Technique: Two-panel axial: CT | PSMA PET, 18F tracer.
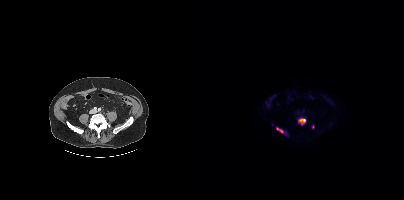
Findings: Coordinates are pixels of the whole 404×200 image, on the PET (right) panel. PSMA-avid tumor lesion bounding boxes (x0, y0)-(x1, y1): (298, 118)-(305, 124) / (276, 127)-(283, 132). Small PSMA-avid foci (2 to 4 PET voxels across) near (center x, center y): (272, 124) / (312, 127).